Technique: Paired axial CT (left) and PSMA PET (right), 18F tracer. acquired on GE Discovery 690. PET matrix 256×256, 2.7 mm in-plane voxel size.
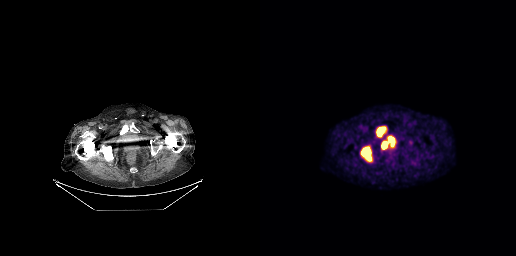
Findings: Coordinates are pixels of the whole 516×256 image, on the PET (right) panel. PSMA-avid tumor lesion bounding boxes (x0, y0)-(x1, y1): (361, 147)-(371, 160) | (376, 126)-(385, 136).